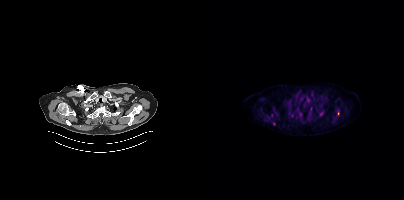
- Paired axial CT (left) and PSMA PET (right), 18F-PSMA tracer
- slice position z = -922 mm
- PET matrix 200×200, 4.1 mm in-plane voxel size
Findings: Coordinates are pixels of the whole 404×200 image, on the PET (right) panel. (showing 2 of 5 foci) Small PSMA-avid foci (2 to 4 PET voxels across) near (center x, center y): (321, 113) | (300, 114).